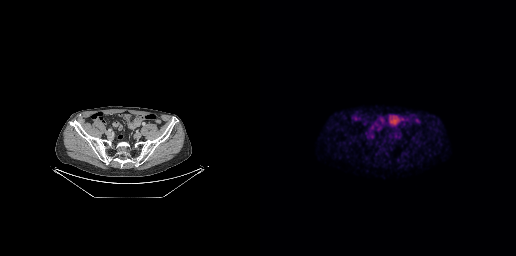
Left: CT. Right: PSMA PET, same axial level, 18F-PSMA tracer. PET matrix 256×256, 2.7 mm in-plane voxel size. No PSMA-avid tumor lesions on this slice.